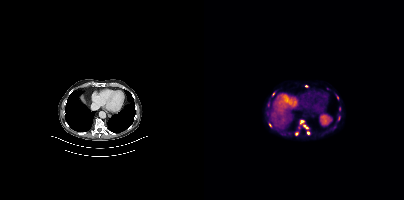
Technique: Left: CT. Right: PSMA PET, same axial level, [18F]PSMA-1007 tracer. acquired on Siemens Biograph mCT Flow 20. slice position z = -578 mm. PET matrix 200×200, 4.1 mm in-plane voxel size.
Findings: Coordinates are pixels of the whole 404×200 image, on the PET (right) panel. PSMA-avid tumor lesion bounding boxes (x0, y0)-(x1, y1): (300, 120)-(304, 123); (303, 125)-(308, 128). Small PSMA-avid foci (2 to 4 PET voxels across) near (center x, center y): (270, 125); (296, 133); (308, 133); (306, 86); (273, 94); (338, 117); (339, 108).